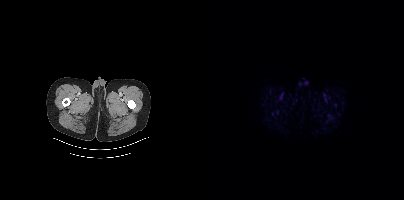
modality: PSMA PET/CT | tracer: [18F]PSMA-1007 | view: axial
Negative for PSMA-avid disease on this slice.